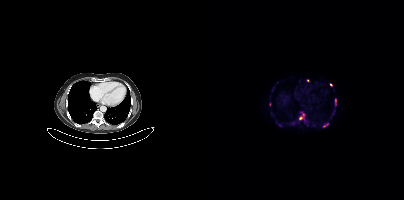
{"modality":"PSMA PET/CT","view":"axial","tracer":"[68Ga]Ga-PSMA-11","image_size":[404,200],"boxes_on":"pet_panel","coord_format":"x0,y0,x1,y1","partial":true,"lesion_bboxes":[[335,99,336,104],[323,124,328,127]],"small_foci_centers":[[308,80],[303,114],[293,122],[330,84],[301,118]]}